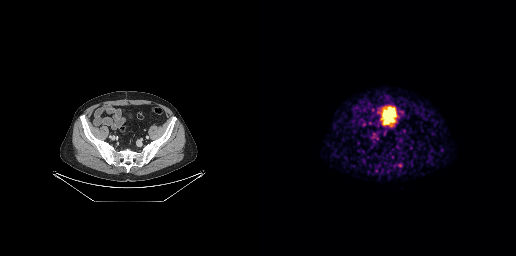
{"image_size":[516,256],"boxes_on":"pet_panel","coord_format":"x0,y0,x1,y1","partial":true,"lesion_bboxes":[],"modality":"PSMA PET/CT","view":"axial","tracer":"[68Ga]Ga-PSMA-11"}